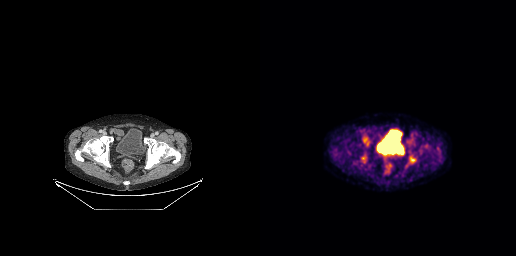
{"modality":"PSMA PET/CT","view":"axial","tracer":"[18F]PSMA-1007","image_size":[516,256],"boxes_on":"pet_panel","coord_format":"x0,y0,x1,y1","lesion_bboxes":[[409,155,416,163],[363,136,369,145],[361,156,366,162]],"small_foci_centers":[[426,147]]}